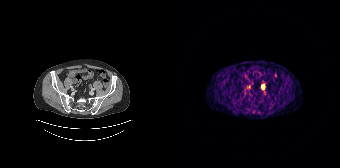
{"modality":"PSMA PET/CT","view":"axial","tracer":"[68Ga]Ga-PSMA-11","image_size":[340,168],"boxes_on":"pet_panel","coord_format":"x0,y0,x1,y1","lesion_bboxes":[],"small_foci_centers":[[263,86]]}